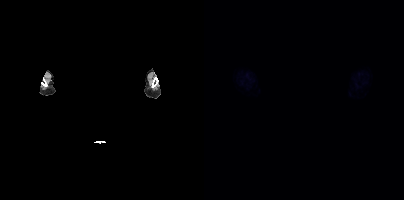
modality: PSMA PET/CT | tracer: [18F]PSMA-1007 | view: axial | redaction: facial region redacted
Negative for PSMA-avid disease on this slice.